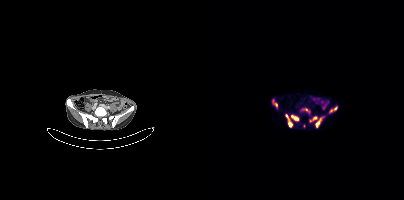
Two-panel axial: CT | PSMA PET, [68Ga]Ga-PSMA-11 tracer.
Coordinates are pixels of the whole 404×200 image, on the PET (right) panel. PSMA-avid tumor lesion bounding boxes (partial; 1 more focus not listed):
| # | x0 | y0 | x1 | y1 |
|---|---|---|---|---|
| 1 | 286 | 114 | 292 | 127 |
| 2 | 291 | 115 | 298 | 120 |
| 3 | 272 | 99 | 277 | 107 |
| 4 | 316 | 121 | 319 | 127 |
Small PSMA-avid foci (2 to 4 PET voxels across) near (center x, center y): (335, 108); (331, 110); (311, 120); (315, 117); (304, 126); (306, 109).